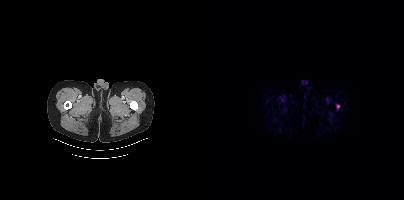
Coordinates are pixels of the whole 404×200 image, on the PET (right) panel. PSMA-avid tumor lesion bounding box (x0, y0)-(x1, y1): (336, 104)-(339, 109).
modality: PSMA PET/CT | tracer: 18F-PSMA | view: axial